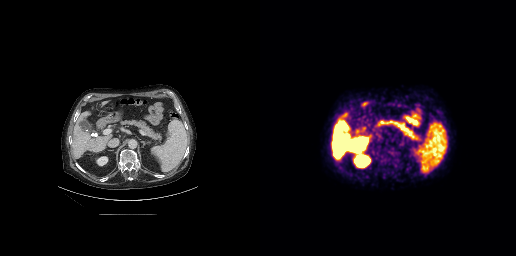
modality: PSMA PET/CT | tracer: [18F]PSMA-1007 | view: axial | PET matrix: 256×256
Coordinates are pixels of the whole 516×256 image, on the PET (right) panel. (showing 3 of 4 foci) PSMA-avid tumor lesion bounding boxes (x0, y0)-(x1, y1): (378, 148)-(392, 169) / (436, 109)-(442, 117) / (382, 168)-(389, 172).